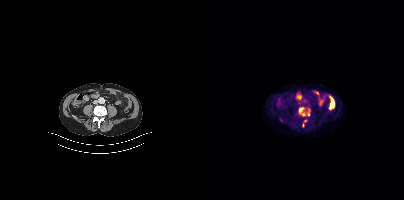
{"modality":"PSMA PET/CT","view":"axial","tracer":"18F-PSMA","image_size":[404,200],"boxes_on":"pet_panel","coord_format":"x0,y0,x1,y1","partial":true,"lesion_bboxes":[[299,107,304,115]],"small_foci_centers":[[308,114]]}